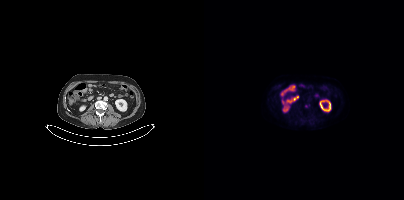
Technique: Paired axial CT (left) and PSMA PET (right), [18F]PSMA-1007 tracer.
Findings: Only PSMA-avid lesion pieces thinner than 2 PET voxels on this slice (not listed).